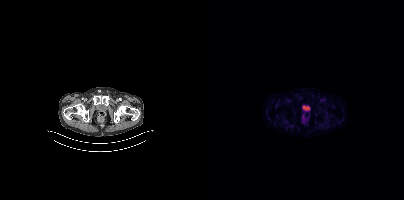
modality: PSMA PET/CT | tracer: [18F]PSMA-1007 | view: axial | PET matrix: 200×200
Negative for PSMA-avid disease on this slice.